Technique: Left: CT. Right: PSMA PET, same axial level, [68Ga]Ga-PSMA-11 tracer. slice 54 of 393.
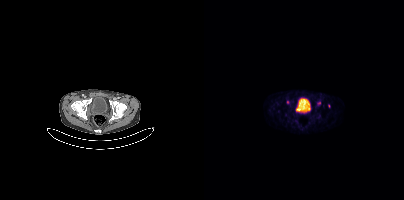
Findings: Coordinates are pixels of the whole 404×200 image, on the PET (right) panel. (showing 1 of 3 foci) Small PSMA-avid focus (2 to 4 PET voxels across) near (center x, center y): (287, 101).